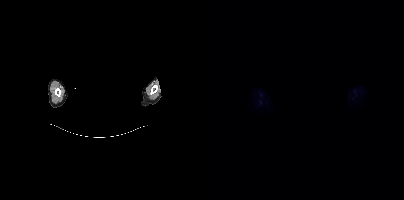
An anonymization step blacked out a rectangle over the head in this scan.
No PSMA-avid tumor lesions on this slice.